modality: PSMA PET/CT | tracer: [68Ga]Ga-PSMA-11 | view: axial
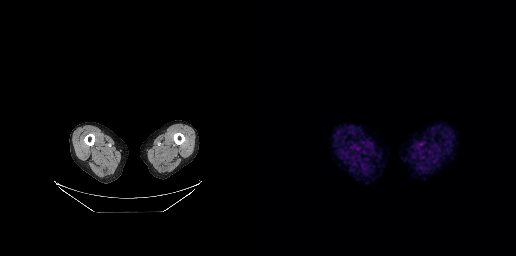
Negative for PSMA-avid disease on this slice.